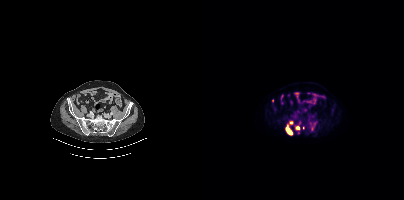
{"modality":"PSMA PET/CT","view":"axial","tracer":"18F-PSMA","image_size":[404,200],"boxes_on":"pet_panel","coord_format":"x0,y0,x1,y1","partial":true,"lesion_bboxes":[[286,125,292,134]],"small_foci_centers":[[297,127],[291,122],[303,127]]}